Left: CT. Right: PSMA PET, same axial level, [18F]PSMA-1007 tracer. Acquired on Siemens Biograph mCT Flow 20. Slice 354 of 389. An anonymization step blacked out a rectangle over the head in this scan.
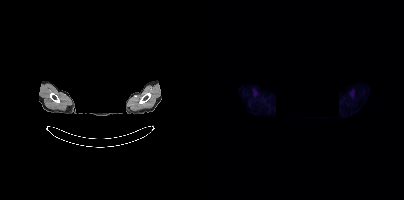
No tumor lesions annotated on this slice.